Two-panel axial: CT | PSMA PET, 18F-PSMA tracer. PET matrix 200×200, 4.1 mm in-plane voxel size.
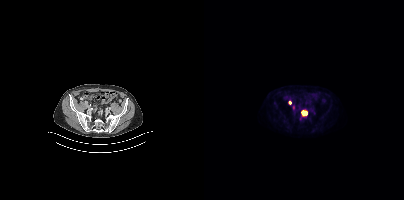
Coordinates are pixels of the whole 404×200 image, on the PET (right) panel. PSMA-avid tumor lesion bounding boxes (partial; 1 more focus not listed):
| # | x0 | y0 | x1 | y1 |
|---|---|---|---|---|
| 1 | 301 | 110 | 307 | 116 |
| 2 | 288 | 100 | 291 | 104 |